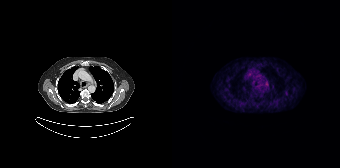
No PSMA-avid tumor lesions on this slice.